Paired axial CT (left) and PSMA PET (right), 18F-PSMA tracer.
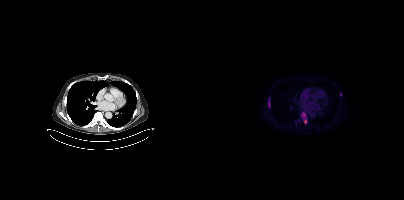
Coordinates are pixels of the whole 404×200 image, on the PET (right) panel. PSMA-avid tumor lesion bounding boxes (x0,y0,x1,y1): [301,112,306,123] [268,98,270,107]. Small PSMA-avid focus (2 to 4 PET voxels across) near (center x, center y): (340, 94).